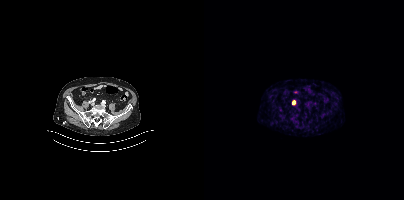
Two-panel axial: CT | PSMA PET, 68Ga tracer. Acquired on Siemens Biograph mCT Flow 20. PET matrix 200×200, 4.1 mm in-plane voxel size. Coordinates are pixels of the whole 404×200 image, on the PET (right) panel. Small PSMA-avid focus (2 to 4 PET voxels across) near (center x, center y): (293, 102).